Technique: Paired axial CT (left) and PSMA PET (right), 18F-PSMA tracer.
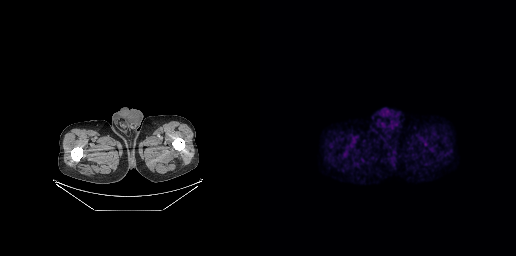
Findings: No PSMA-avid tumor lesions on this slice.